modality: PSMA PET/CT | tracer: [68Ga]Ga-PSMA-11 | view: axial
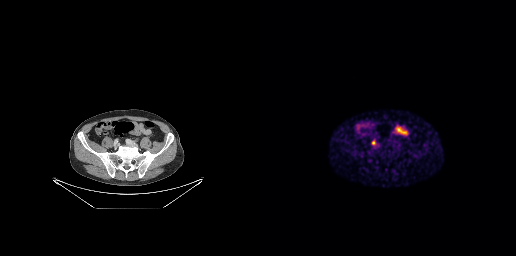
Coordinates are pixels of the whole 516×256 image, on the PET (right) panel. Small PSMA-avid focus (2 to 4 PET voxels across) near (center x, center y): (373, 142).